Technique: Two-panel axial: CT | PSMA PET, 18F-PSMA tracer. acquired on Siemens Biograph mCT Flow 20.
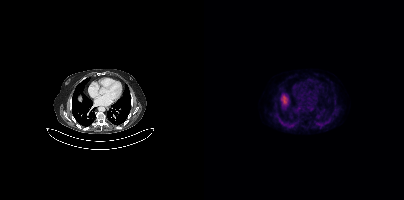
Findings: This slice has no annotated PSMA-avid lesion.